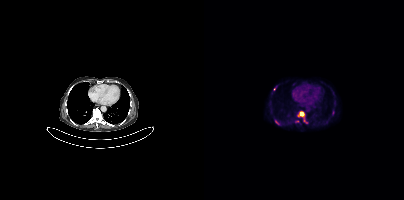
Coordinates are pixels of the whole 404×200 image, on the PET (right) panel. (showing 4 of 5 foci) PSMA-avid tumor lesion bounding boxes (x0,y0,x1,y1): [298,111,307,123] [274,119,280,125] [332,110,334,115]. Small PSMA-avid focus (2 to 4 PET voxels across) near (center x, center y): (274, 89).